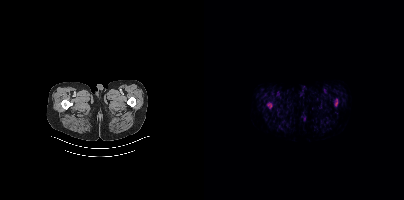
Coordinates are pixels of the whole 404×200 image, on the PET (right) panel. PSMA-avid tumor lesion bounding box (x0, y0)-(x1, y1): (267, 103)-(271, 108). Small PSMA-avid focus (2 to 4 PET voxels across) near (center x, center y): (336, 103).